Left: CT. Right: PSMA PET, same axial level, 18F tracer. PET matrix 200×200, 4.1 mm in-plane voxel size.
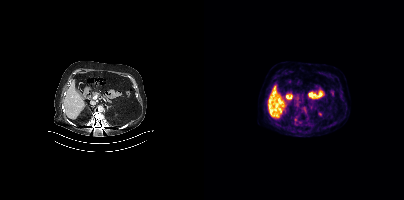
Coordinates are pixels of the whole 404×200 image, on the PET (right) panel. Small PSMA-avid focus (2 to 4 PET voxels across) near (center x, center y): (294, 119).